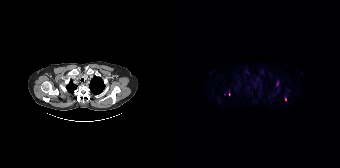
Coordinates are pixels of the whole 340×168 image, on the PET (right) panel. (showing 2 of 4 foci) Small PSMA-avid foci (2 to 4 PET voxels across) near (center x, center y): (285, 99); (252, 93).